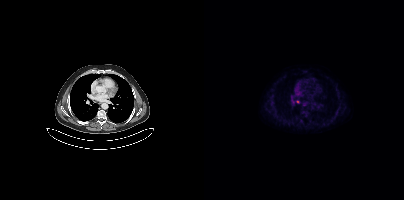
{"modality":"PSMA PET/CT","view":"axial","tracer":"[18F]PSMA-1007","image_size":[404,200],"boxes_on":"pet_panel","coord_format":"x0,y0,x1,y1","lesion_bboxes":[],"small_foci_centers":[[297,101],[304,104]]}